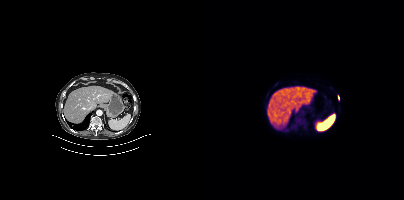
modality: PSMA PET/CT | tracer: 18F | view: axial
Coordinates are pixels of the whole 404×200 image, on the PET (right) panel. Small PSMA-avid focus (2 to 4 PET voxels across) near (center x, center y): (338, 97).